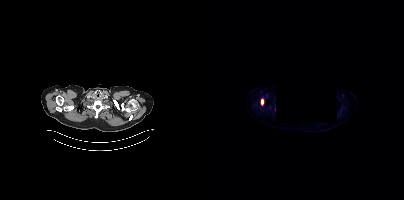
Coordinates are pixels of the whole 404×200 image, on the PET (right) panel. PSMA-avid tumor lesion bounding boxes (partial; 1 more focus not listed):
| # | x0 | y0 | x1 | y1 |
|---|---|---|---|---|
| 1 | 260 | 98 | 264 | 105 |
Paired axial CT (left) and PSMA PET (right), [18F]PSMA-1007 tracer. Acquired on Siemens Biograph mCT Flow 20. Slice 331 of 389. A rectangular region was set to black for de-identification.